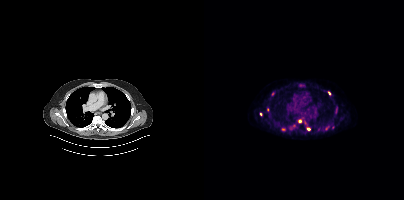
modality: PSMA PET/CT | tracer: [18F]PSMA-1007 | view: axial | PET matrix: 200×200
Coordinates are pixels of the whole 404×200 image, on the PET (right) panel. (showing 5 of 6 foci) Small PSMA-avid foci (2 to 4 PET voxels across) near (center x, center y): (308, 128) (299, 120) (329, 93) (260, 114) (283, 129).